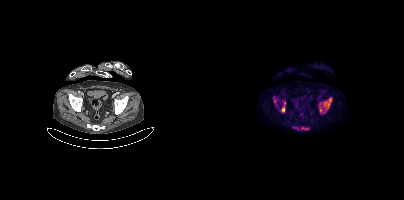
Coordinates are pixels of the whole 404×200 image, on the PET (right) panel. PSMA-avid tumor lesion bounding boxes (x0,y0,x1,y1): [324,98,331,107], [273,96,276,105], [282,106,284,112], [301,127,308,129], [293,127,298,129]. Small PSMA-avid foci (2 to 4 PET voxels across) near (center x, center y): (284, 102), (320, 110).